Paired axial CT (left) and PSMA PET (right), 18F tracer. Slice position z = -1235 mm. PET matrix 200×200, 4.1 mm in-plane voxel size.
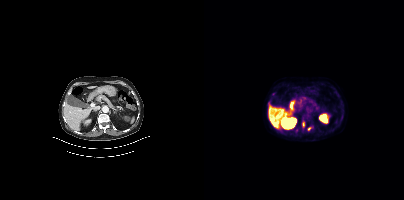
Coordinates are pixels of the whole 404×200 image, on the PET (right) panel. PSMA-avid tumor lesion bounding boxes (partial; 1 more focus not listed):
| # | x0 | y0 | x1 | y1 |
|---|---|---|---|---|
| 1 | 302 | 122 | 304 | 126 |
Small PSMA-avid focus (2 to 4 PET voxels across) near (center x, center y): (309, 128).